Facial anatomy redacted by setting a rectangular region of the head to black. Left: CT. Right: PSMA PET, same axial level, 68Ga tracer. Acquired on Siemens Biograph 64-4R TruePoint. Slice position z = -1044 mm.
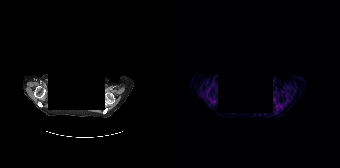
Negative for PSMA-avid disease on this slice.